Paired axial CT (left) and PSMA PET (right), 18F-PSMA tracer.
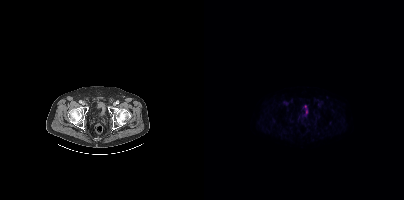
Negative for PSMA-avid disease on this slice.